Technique: Left: CT. Right: PSMA PET, same axial level, 68Ga tracer.
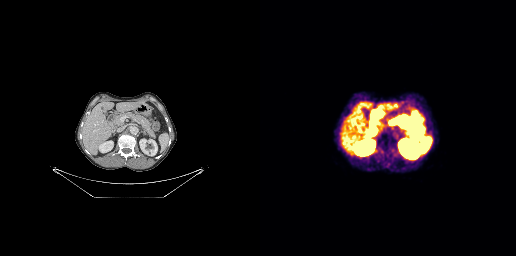
Findings: Coordinates are pixels of the whole 516×256 image, on the PET (right) panel. Small PSMA-avid focus (2 to 4 PET voxels across) near (center x, center y): (382, 129).